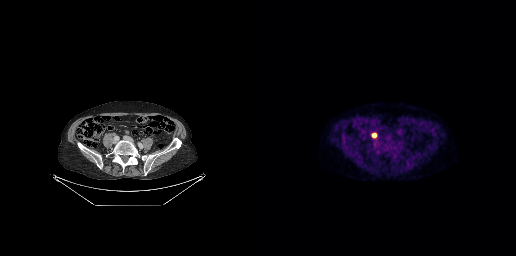
Paired axial CT (left) and PSMA PET (right), 18F-PSMA tracer. Acquired on GE Discovery 690. Slice position z = -732 mm. PET matrix 256×256, 2.7 mm in-plane voxel size. Coordinates are pixels of the whole 516×256 image, on the PET (right) panel. PSMA-avid tumor lesion bounding box (x0, y0)-(x1, y1): (372, 133)-(376, 137).